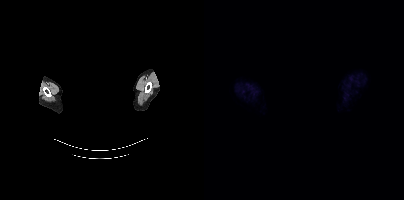
- Left: CT. Right: PSMA PET, same axial level, [18F]PSMA-1007 tracer
- slice 424 of 452
- any black rectangle over the head is a privacy mask, not anatomy
Findings: This slice has no annotated PSMA-avid lesion.